Left: CT. Right: PSMA PET, same axial level, [18F]PSMA-1007 tracer. Acquired on Siemens Biograph mCT Flow 20.
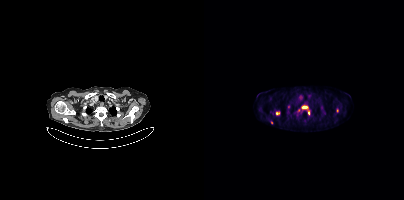
Coordinates are pixels of the whole 404×200 image, on the PET (right) panel. PSMA-avid tumor lesion bounding boxes:
| # | x0 | y0 | x1 | y1 |
|---|---|---|---|---|
| 1 | 302 | 106 | 307 | 108 |
| 2 | 276 | 111 | 279 | 115 |
Small PSMA-avid foci (2 to 4 PET voxels across) near (center x, center y): (288, 106); (308, 112); (337, 110); (271, 122).